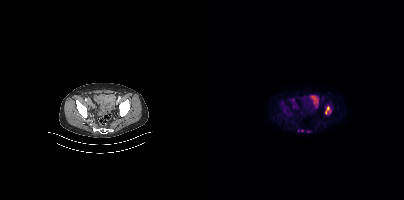
Findings: Coordinates are pixels of the whole 404×200 image, on the PET (right) panel. (showing 3 of 5 foci) PSMA-avid tumor lesion bounding box (x1, y1, x2, y2): x1=325 y1=106 x2=330 y2=114. Small PSMA-avid foci (2 to 4 PET voxels across) near (center x, center y): (302, 130) / (308, 131).
- Left: CT. Right: PSMA PET, same axial level, [18F]PSMA-1007 tracer
- PET matrix 200×200, 4.1 mm in-plane voxel size